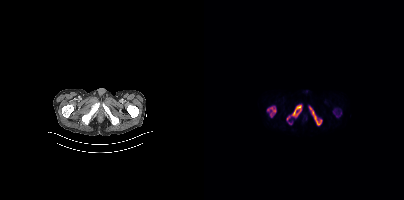
Coordinates are pixels of the whole 404×200 image, on the PET (right) panel. PSMA-avid tumor lesion bounding boxes (x1, y1, x2, y2): x1=267 y1=106 x2=276 y2=117 / x1=292 y1=105 x2=301 y2=116 / x1=309 y1=106 x2=321 y2=125. Small PSMA-avid focus (2 to 4 PET voxels across) near (center x, center y): (288, 117).
modality: PSMA PET/CT | tracer: 18F | view: axial